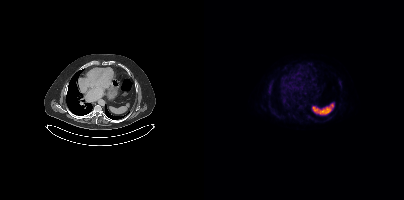
{"image_size":[404,200],"boxes_on":"pet_panel","coord_format":"x0,y0,x1,y1","partial":true,"lesion_bboxes":[],"modality":"PSMA PET/CT","view":"axial","tracer":"[18F]PSMA-1007"}